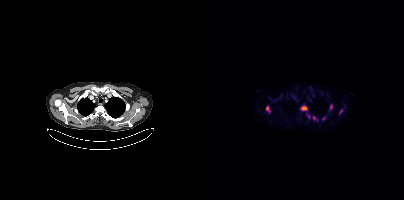
{"image_size":[404,200],"boxes_on":"pet_panel","coord_format":"x0,y0,x1,y1","partial":true,"lesion_bboxes":[[301,106,307,110],[266,106,270,111],[330,105,332,110],[313,116,317,119],[339,109,342,114]],"small_foci_centers":[[323,118]],"modality":"PSMA PET/CT","view":"axial","tracer":"18F"}